A rectangular block over the head has been blanked out for de-identification.
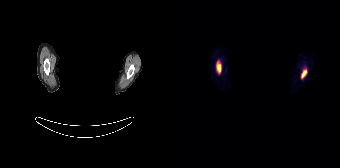
Coordinates are pixels of the whole 340×168 image, on the PET (right) panel. PSMA-avid tumor lesion bounding boxes (x0,y0,x1,y1): [216,62,221,73], [301,68,307,78].